modality: PSMA PET/CT | tracer: [68Ga]Ga-PSMA-11 | view: axial
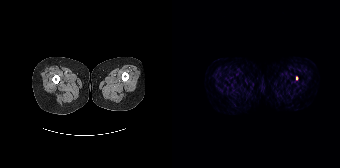
Coordinates are pixels of the whole 340×168 image, on the PET (right) panel. PSMA-avid tumor lesion bounding box (x0,y0,x1,y1): [296,76,298,80].